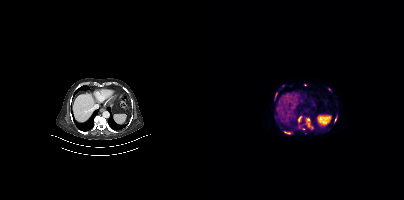
modality: PSMA PET/CT | tracer: [68Ga]Ga-PSMA-11 | view: axial | PET matrix: 200×200
Coordinates are pixels of the whole 404×200 image, on the PET (right) panel. (showing 8 of 9 foci) PSMA-avid tumor lesion bounding boxes (x1, y1, x2, y2): x1=306 y1=118 x2=309 y2=126 / x1=298 y1=125 x2=305 y2=130 / x1=298 y1=116 x2=301 y2=122 / x1=284 y1=131 x2=290 y2=134 / x1=275 y1=92 x2=277 y2=98 / x1=335 y1=115 x2=337 y2=121. Small PSMA-avid foci (2 to 4 PET voxels across) near (center x, center y): (329, 89) / (305, 84).